Two-panel axial: CT | PSMA PET, [18F]PSMA-1007 tracer.
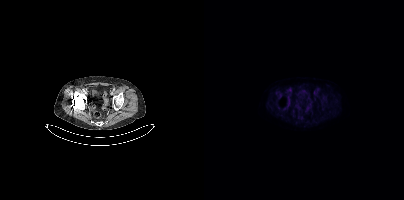
No PSMA-avid tumor lesions on this slice.